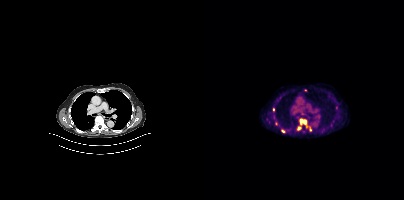
Paired axial CT (left) and PSMA PET (right), [18F]PSMA-1007 tracer. Slice position z = -407 mm. Coordinates are pixels of the whole 404×200 image, on the PET (right) panel. (showing 4 of 5 foci) PSMA-avid tumor lesion bounding boxes (x0,y0,x1,y1): [300,118,311,131]; [297,126,301,130]. Small PSMA-avid foci (2 to 4 PET voxels across) near (center x, center y): (282, 131); (273, 109).